- Paired axial CT (left) and PSMA PET (right), 18F tracer
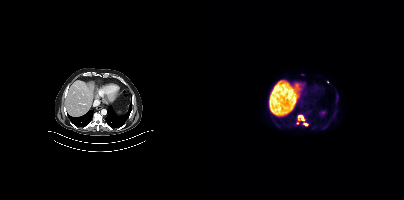
Findings: Coordinates are pixels of the whole 404×200 image, on the PET (right) panel. (showing 3 of 4 foci) PSMA-avid tumor lesion bounding box (x1, y1, x2, y2): x1=297 y1=115 x2=308 y2=126. Small PSMA-avid foci (2 to 4 PET voxels across) near (center x, center y): (297, 123) | (327, 81).